Two-panel axial: CT | PSMA PET, 18F-PSMA tracer.
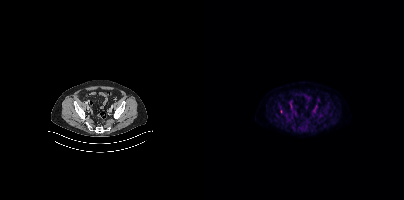
Coordinates are pixels of the whole 404×200 image, on the PET (right) panel. Small PSMA-avid foci (2 to 4 PET voxels across) near (center x, center y): (291, 104) | (281, 110).